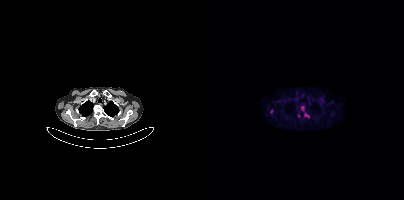
Findings: Coordinates are pixels of the whole 404×200 image, on the PET (right) panel. PSMA-avid tumor lesion bounding boxes (x1, y1, x2, y2): x1=305 y1=113 x2=309 y2=117 | x1=270 y1=109 x2=272 y2=113.
- Left: CT. Right: PSMA PET, same axial level, 18F tracer
- acquired on Siemens Biograph mCT Flow 20
- slice 312 of 391